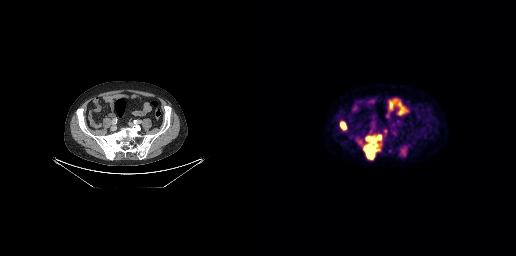
{"image_size":[516,256],"boxes_on":"pet_panel","coord_format":"x0,y0,x1,y1","lesion_bboxes":[[363,134,382,159],[340,121,346,130]],"modality":"PSMA PET/CT","view":"axial","tracer":"18F"}